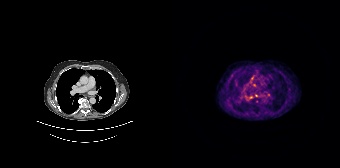
Coordinates are pixels of the whole 340×168 image, on the PET (right) panel. Small PSMA-avid focus (2 to 4 PET voxels across) near (center x, center y): (256, 95).
modality: PSMA PET/CT | tracer: 68Ga-PSMA | view: axial